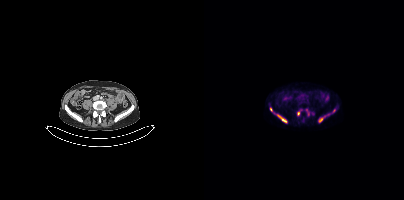
modality: PSMA PET/CT | tracer: 18F | view: axial
Coordinates are pixels of the whole 404×200 image, on the PET (right) panel. (showing 6 of 7 foci) PSMA-avid tumor lesion bounding boxes (x0, y0)-(x1, y1): (274, 113)-(287, 123) | (318, 116)-(325, 122) | (297, 110)-(301, 115) | (270, 107)-(272, 111) | (306, 109)-(309, 115). Small PSMA-avid focus (2 to 4 PET voxels across) near (center x, center y): (334, 110).